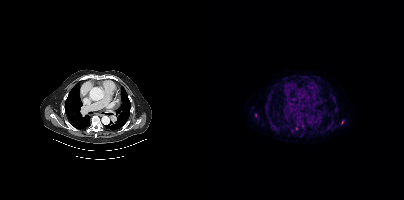
{"modality":"PSMA PET/CT","view":"axial","tracer":"18F-PSMA","image_size":[404,200],"boxes_on":"pet_panel","coord_format":"x0,y0,x1,y1","lesion_bboxes":[],"small_foci_centers":[[255,115],[342,122],[296,128],[302,125]]}